- Two-panel axial: CT | PSMA PET, 18F tracer
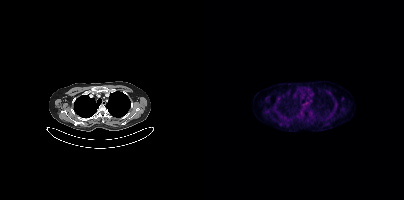
Findings: This slice has no annotated PSMA-avid lesion.